Two-panel axial: CT | PSMA PET, [68Ga]Ga-PSMA-11 tracer.
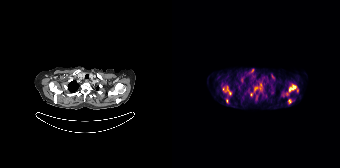
Coordinates are pixels of the whole 340×168 image, on the PET (right) panel. PSMA-avid tumor lesion bounding boxes (partial; 2 more foci not listed):
| # | x0 | y0 | x1 | y1 |
|---|---|---|---|---|
| 1 | 286 | 84 | 298 | 95 |
| 2 | 223 | 86 | 231 | 95 |
| 3 | 288 | 99 | 291 | 103 |
Small PSMA-avid foci (2 to 4 PET voxels across) near (center x, center y): (227, 100); (255, 88); (273, 77); (252, 70); (251, 94); (260, 84).